Two-panel axial: CT | PSMA PET, [18F]PSMA-1007 tracer. PET matrix 200×200, 4.1 mm in-plane voxel size.
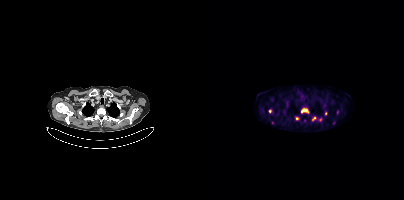
Coordinates are pixels of the whole 404×200 image, on the PET (right) panel. PSMA-avid tumor lesion bounding boxes (partial; 1 more focus not listed):
| # | x0 | y0 | x1 | y1 |
|---|---|---|---|---|
| 1 | 301 | 108 | 308 | 112 |
Small PSMA-avid foci (2 to 4 PET voxels across) near (center x, center y): (297, 118); (313, 118); (269, 111); (325, 113); (320, 119).